Paired axial CT (left) and PSMA PET (right), 18F tracer. PET matrix 200×200, 4.1 mm in-plane voxel size. Facial anatomy redacted by setting a rectangular region of the head to black.
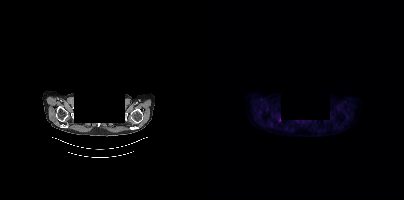
Coordinates are pixels of the whole 404×200 image, on the PET (right) panel. PSMA-avid tumor lesion bounding box (x0, y0)-(x1, y1): (278, 117)-(280, 121).